modality: PSMA PET/CT | tracer: 18F-PSMA | view: axial | PET matrix: 200×200
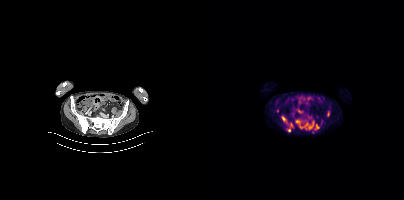
Coordinates are pixels of the whole 404×200 image, on the PET (right) panel. PSMA-avid tumor lesion bounding boxes (x0,y0,x1,y1): [296,120,314,129]; [287,125,293,131]; [314,124,316,129]. Small PSMA-avid foci (2 to 4 PET voxels across) near (center x, center y): (328, 113); (277, 110); (283, 118).